Paired axial CT (left) and PSMA PET (right), [18F]PSMA-1007 tracer.
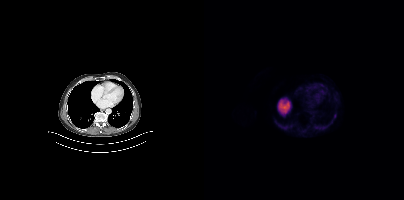
Coordinates are pixels of the whole 404×200 image, on the PET (right) panel. Small PSMA-avid focus (2 to 4 PET voxels across) near (center x, center y): (334, 115).